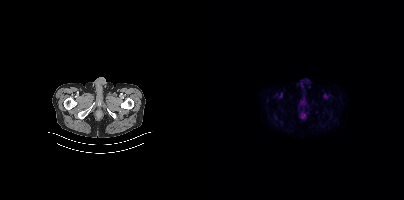
Negative for PSMA-avid disease on this slice. Two-panel axial: CT | PSMA PET, 18F-PSMA tracer. Slice position z = -1082 mm. PET matrix 200×200, 4.1 mm in-plane voxel size.